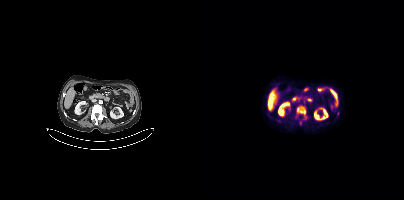
Findings: Coordinates are pixels of the whole 404×200 image, on the PET (right) panel. PSMA-avid tumor lesion bounding box (x1, y1, x2, y2): x1=296 y1=105 x2=306 y2=119.
- Paired axial CT (left) and PSMA PET (right), [18F]PSMA-1007 tracer
- acquired on Siemens Biograph mCT Flow 20
- slice 159 of 373